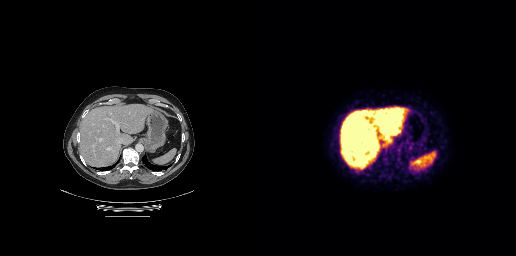
Findings: Negative for PSMA-avid disease on this slice.
Technique: Two-panel axial: CT | PSMA PET, 18F-PSMA tracer.